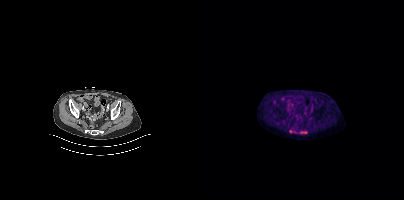
Findings: No tumor lesions annotated on this slice.
- Two-panel axial: CT | PSMA PET, [18F]PSMA-1007 tracer
- acquired on Siemens Biograph mCT Flow 20
- slice position z = -1480 mm